modality: PSMA PET/CT | tracer: 18F-PSMA | view: axial | PET matrix: 256×256
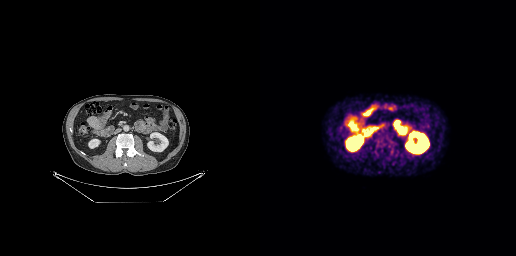
Coordinates are pixels of the whole 516×256 image, on the PET (right) panel. PSMA-avid tumor lesion bounding boxes (x0, y0)-(x1, y1): (376, 137)-(386, 148) / (389, 148)-(394, 152).